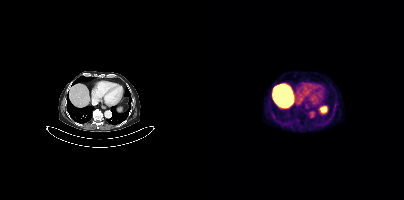
This slice has no annotated PSMA-avid lesion.